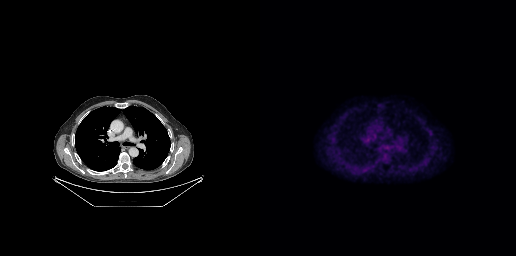
Two-panel axial: CT | PSMA PET, [18F]PSMA-1007 tracer. Acquired on GE Discovery 690. Negative for PSMA-avid disease on this slice.